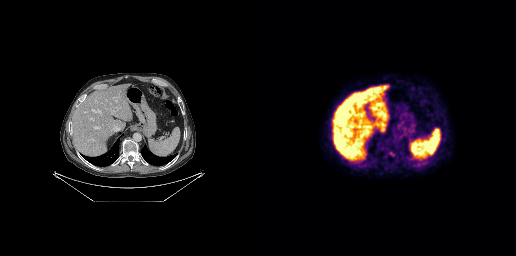
modality: PSMA PET/CT | tracer: 18F-PSMA | view: axial
Negative for PSMA-avid disease on this slice.